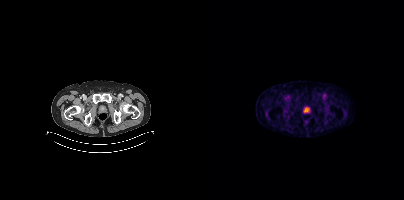
{"modality":"PSMA PET/CT","view":"axial","tracer":"68Ga-PSMA","image_size":[404,200],"boxes_on":"pet_panel","coord_format":"x0,y0,x1,y1","lesion_bboxes":[],"small_foci_centers":[[307,109]]}